modality: PSMA PET/CT | tracer: 18F | view: axial
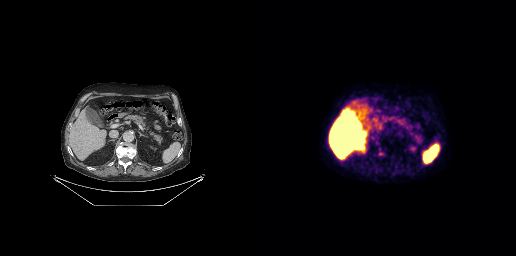
Coordinates are pixels of the whole 516×256 image, on the PET (right) panel. Small PSMA-avid focus (2 to 4 PET voxels across) near (center x, center y): (380, 153).